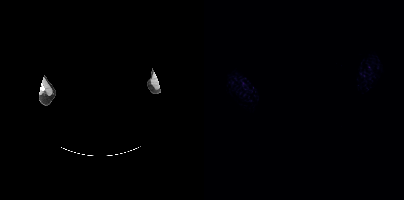
No PSMA-avid tumor lesions on this slice. Head region blanked for anonymization (face removed). Paired axial CT (left) and PSMA PET (right), [18F]PSMA-1007 tracer. PET matrix 200×200, 4.1 mm in-plane voxel size.